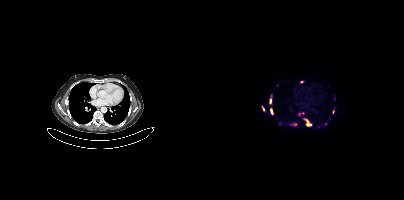
- Two-panel axial: CT | PSMA PET, 68Ga-PSMA tracer
- acquired on Siemens Biograph mCT Flow 20
- slice position z = -1083 mm
- PET matrix 200×200, 4.1 mm in-plane voxel size
Findings: Coordinates are pixels of the whole 404×200 image, on the PET (right) panel. (showing 12 of 15 foci) PSMA-avid tumor lesion bounding boxes (x0, y0)-(x1, y1): (305, 119)-(309, 125) / (270, 94)-(272, 102) / (291, 123)-(296, 125) / (270, 108)-(272, 113) / (324, 122)-(327, 126) / (262, 106)-(264, 111). Small PSMA-avid foci (2 to 4 PET voxels across) near (center x, center y): (280, 123) / (329, 118) / (301, 81) / (333, 112) / (299, 114) / (310, 124).